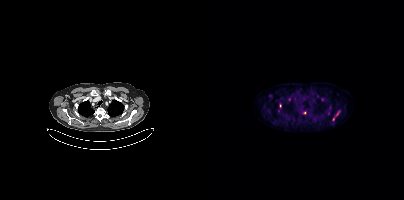
Coordinates are pixels of the whole 404×200 image, on the PET (right) panel. Small PSMA-avid foci (2 to 4 PET voxels across) near (center x, center y): (304, 113) (280, 105) (336, 114) (333, 118).
modality: PSMA PET/CT | tracer: [18F]PSMA-1007 | view: axial | PET matrix: 200×200